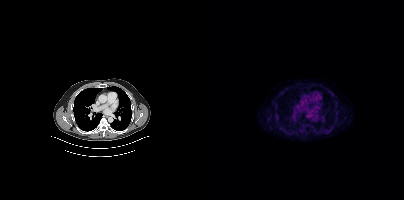
No tumor lesions annotated on this slice.